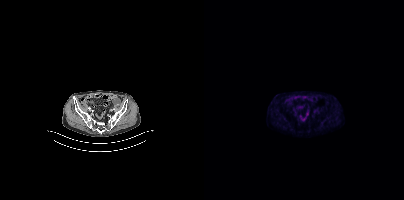
modality: PSMA PET/CT | tracer: [18F]PSMA-1007 | view: axial | PET matrix: 200×200
Negative for PSMA-avid disease on this slice.